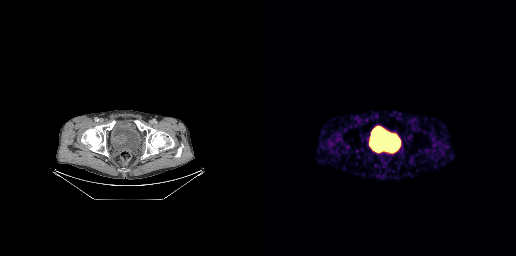
No PSMA-avid tumor lesions on this slice.